Technique: Left: CT. Right: PSMA PET, same axial level, [18F]PSMA-1007 tracer. acquired on Siemens Biograph mCT Flow 20. slice 321 of 375. PET matrix 200×200, 4.1 mm in-plane voxel size.
Note: An anonymization step blacked out a rectangle over the head in this scan.
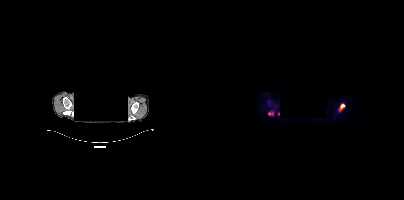
Findings: Coordinates are pixels of the whole 404×200 image, on the PET (right) panel. PSMA-avid tumor lesion bounding boxes (x0,y0,x1,y1): [339,104,344,110], [268,112,273,115]. Small PSMA-avid focus (2 to 4 PET voxels across) near (center x, center y): (278, 114).